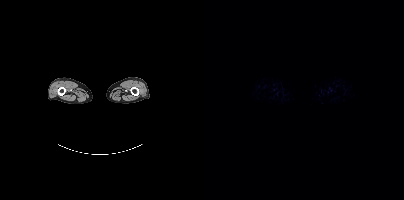
Findings: This slice has no annotated PSMA-avid lesion.
- Paired axial CT (left) and PSMA PET (right), [18F]PSMA-1007 tracer
- slice 4 of 508
- PET matrix 200×200, 4.1 mm in-plane voxel size